Paired axial CT (left) and PSMA PET (right), 68Ga-PSMA tracer. Slice position z = -913 mm. PET matrix 200×200, 4.1 mm in-plane voxel size.
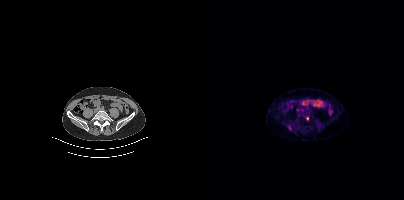
Coordinates are pixels of the whole 404×200 image, on the PET (right) panel. Small PSMA-avid focus (2 to 4 PET voxels across) near (center x, center y): (307, 118).